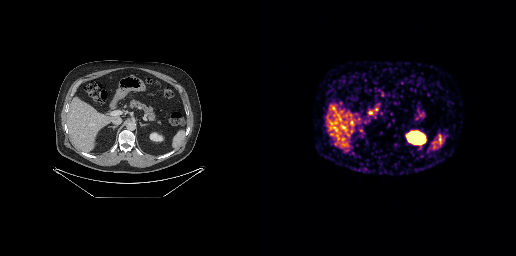
Paired axial CT (left) and PSMA PET (right), 68Ga tracer. Slice 176 of 299. PET matrix 256×256, 2.7 mm in-plane voxel size. Coordinates are pixels of the whole 516×256 image, on the PET (right) panel. PSMA-avid tumor lesion bounding box (x1, y1, x2, y2): x1=368 y1=110 x2=373 y2=114.